Two-panel axial: CT | PSMA PET, 18F tracer. Acquired on Siemens Biograph mCT Flow 20. Slice 408 of 448. PET matrix 200×200, 4.1 mm in-plane voxel size. An anonymization step blacked out a rectangle over the head in this scan.
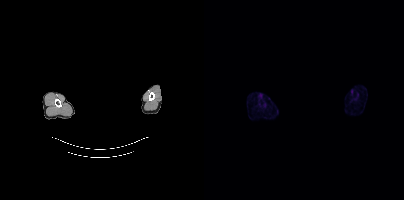
No tumor lesions annotated on this slice.